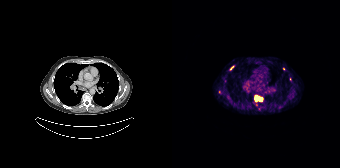
{"modality":"PSMA PET/CT","view":"axial","tracer":"68Ga","image_size":[340,168],"boxes_on":"pet_panel","coord_format":"x0,y0,x1,y1","lesion_bboxes":[[254,95,263,101],[289,77,291,81]],"small_foci_centers":[[231,67],[284,68],[219,91]]}